Technique: Two-panel axial: CT | PSMA PET, 18F tracer. acquired on Siemens Biograph mCT Flow 20. slice position z = -825 mm. PET matrix 200×200, 4.1 mm in-plane voxel size.
Note: Any black rectangle over the head is a privacy mask, not anatomy.
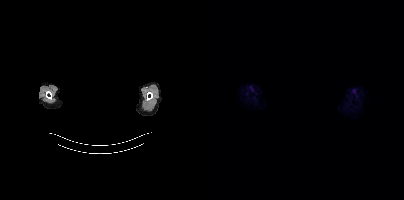
Findings: Negative for PSMA-avid disease on this slice.